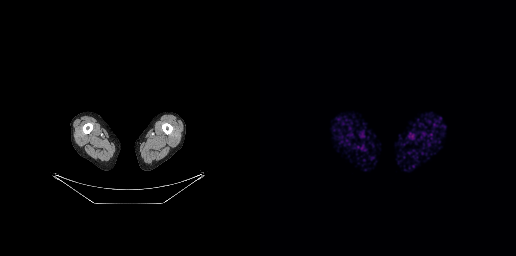
No tumor lesions annotated on this slice.